Paired axial CT (left) and PSMA PET (right), [18F]PSMA-1007 tracer. Acquired on Siemens Biograph mCT Flow 20. Slice 182 of 429.
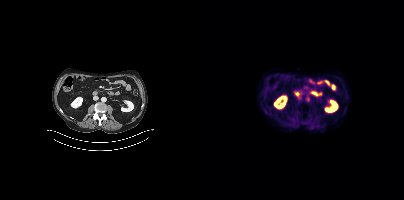
Negative for PSMA-avid disease on this slice.